modality: PSMA PET/CT | tracer: 68Ga-PSMA | view: axial | PET matrix: 200×200
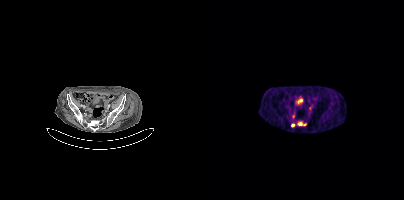
Coordinates are pixels of the whole 404×200 image, on the PET (right) panel. PSMA-avid tumor lesion bounding boxes (x0,y0,x1,y1): [299,122,306,125] [292,114,294,118]. Small PSMA-avid foci (2 to 4 PET voxels across) near (center x, center y): (292, 125) (310, 108).